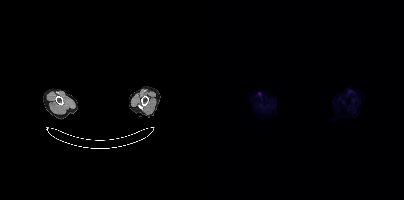
Technique: Left: CT. Right: PSMA PET, same axial level, [18F]PSMA-1007 tracer.
Note: Head region blanked for anonymization (face removed).
Findings: No PSMA-avid tumor lesions on this slice.